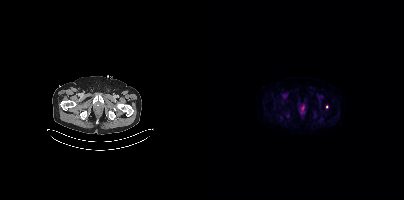
Coordinates are pixels of the whole 404×200 image, on the PET (right) panel. Small PSMA-avid focus (2 to 4 PET voxels across) near (center x, center y): (326, 106). Two-panel axial: CT | PSMA PET, 18F tracer.